Two-panel axial: CT | PSMA PET, [18F]PSMA-1007 tracer.
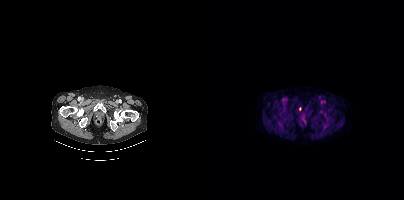
Only PSMA-avid lesion pieces thinner than 2 PET voxels on this slice (not listed).